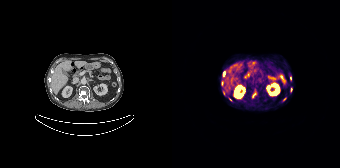
Coordinates are pixels of the whole 340×168 image, on the PET (right) panel. PSMA-avid tumor lesion bounding boxes (partial; 2 more foci not listed):
| # | x0 | y0 | x1 | y1 |
|---|---|---|---|---|
| 1 | 252 | 92 | 256 | 97 |
Small PSMA-avid foci (2 to 4 PET voxels across) near (center x, center y): (230, 99); (223, 73); (221, 84); (284, 99); (223, 93).
Two-panel axial: CT | PSMA PET, 68Ga tracer. Slice 99 of 195.